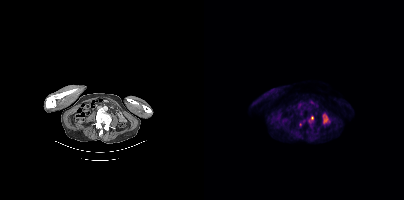
{"modality":"PSMA PET/CT","view":"axial","tracer":"18F-PSMA","image_size":[404,200],"boxes_on":"pet_panel","coord_format":"x0,y0,x1,y1","lesion_bboxes":[[309,116,313,120]],"small_foci_centers":[[300,124]]}